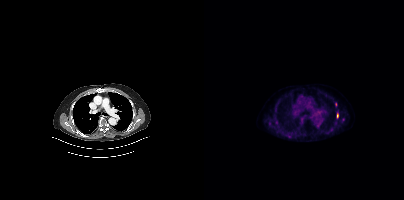
{"image_size":[404,200],"boxes_on":"pet_panel","coord_format":"x0,y0,x1,y1","partial":true,"lesion_bboxes":[],"small_foci_centers":[[275,109],[337,115],[335,104],[343,119]],"modality":"PSMA PET/CT","view":"axial","tracer":"18F-PSMA"}